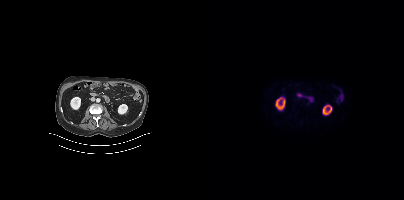
Negative for PSMA-avid disease on this slice.